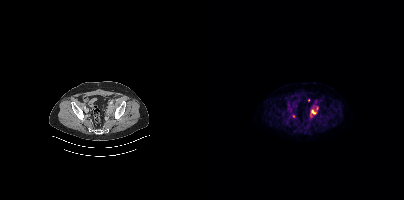
Coordinates are pixels of the whole 404×200 image, on the PET (right) panel. PSMA-avid tumor lesion bounding box (x0, y0)-(x1, y1): (310, 109)-(316, 116). Small PSMA-avid foci (2 to 4 PET voxels across) near (center x, center y): (317, 108) | (293, 116).